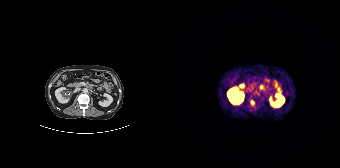
modality: PSMA PET/CT | tracer: [68Ga]Ga-PSMA-11 | view: axial
Coordinates are pixels of the whole 340×168 image, on the PET (right) panel. Small PSMA-avid focus (2 to 4 PET voxels across) near (center x, center y): (252, 102).